Technique: Two-panel axial: CT | PSMA PET, [18F]PSMA-1007 tracer. slice 197 of 435.
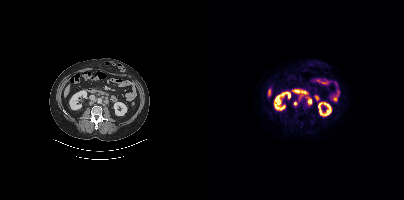
Findings: Coordinates are pixels of the whole 404×200 image, on the PET (right) panel. PSMA-avid tumor lesion bounding boxes (x1, y1, x2, y2): x1=305 y1=95 x2=312 y2=105 / x1=294 y1=101 x2=297 y2=105. Small PSMA-avid focus (2 to 4 PET voxels across) near (center x, center y): (299, 100).